Technique: Left: CT. Right: PSMA PET, same axial level, 18F tracer. PET matrix 200×200, 4.1 mm in-plane voxel size.
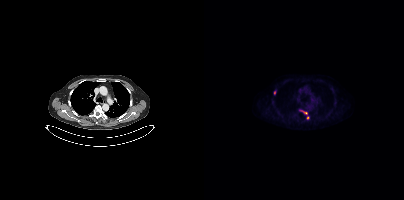
Findings: Coordinates are pixels of the whole 404×200 image, on the PET (right) panel. Small PSMA-avid foci (2 to 4 PET voxels across) near (center x, center y): (275, 92), (305, 113), (300, 110), (307, 117).